Technique: Two-panel axial: CT | PSMA PET, [18F]PSMA-1007 tracer. acquired on Siemens Biograph mCT Flow 20. slice 206 of 403.
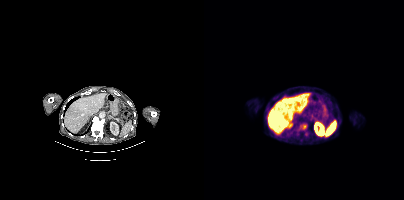
Findings: Coordinates are pixels of the whole 404×200 image, on the PET (right) panel. PSMA-avid tumor lesion bounding boxes (x0,y0,x1,y1): [299,123,307,129], [304,132,308,136].